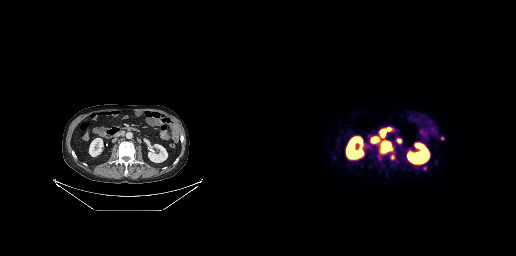
{"image_size":[516,256],"boxes_on":"pet_panel","coord_format":"x0,y0,x1,y1","lesion_bboxes":[[380,141,391,153],[381,127,392,136],[372,137,377,142],[390,154,394,159],[397,139,401,143]],"small_foci_centers":[[424,167],[442,138]],"modality":"PSMA PET/CT","view":"axial","tracer":"68Ga"}